Paired axial CT (left) and PSMA PET (right), 68Ga-PSMA tracer.
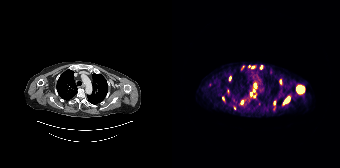
Coordinates are pixels of the whole 340×168 image, on the PET (right) panel. (showing 13 of 16 foci) PSMA-avid tumor lesion bounding boxes (x1, y1, x2, y2): x1=296 y1=86 x2=304 y2=92 | x1=254 y1=83 x2=256 y2=87. Small PSMA-avid foci (2 to 4 PET voxels across) near (center x, center y): (288, 99) | (242, 102) | (274, 103) | (250, 94) | (234, 108) | (249, 66) | (261, 67) | (253, 90) | (284, 102) | (280, 81) | (254, 96).